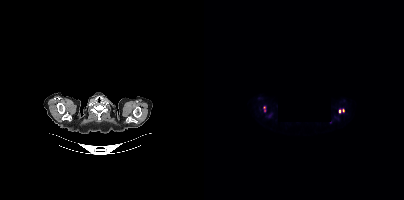
modality: PSMA PET/CT | tracer: 18F-PSMA | view: axial | deidentification: black rectangle is a privacy mask
Coordinates are pixels of the whole 404×200 image, on the PET (right) panel. (showing 3 of 4 foci) Small PSMA-avid foci (2 to 4 PET voxels across) near (center x, center y): (264, 107) | (339, 111) | (264, 110).